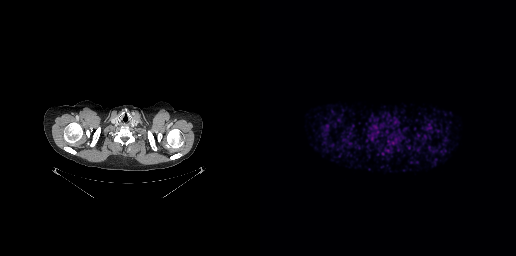
{"modality":"PSMA PET/CT","view":"axial","tracer":"68Ga-PSMA","image_size":[516,256],"boxes_on":"pet_panel","coord_format":"x0,y0,x1,y1","psma_avid_lesions":false}